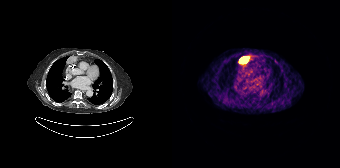
Coordinates are pixels of the whole 340×168 image, on the PET (right) panel. PSMA-avid tumor lesion bounding box (x0,y0,x1,y1): [239,57,248,63].